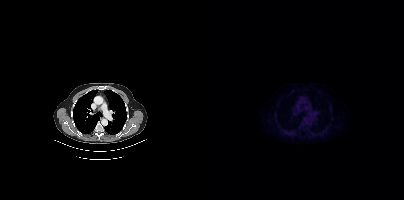
modality: PSMA PET/CT | tracer: [18F]PSMA-1007 | view: axial | PET matrix: 200×200
This slice has no annotated PSMA-avid lesion.